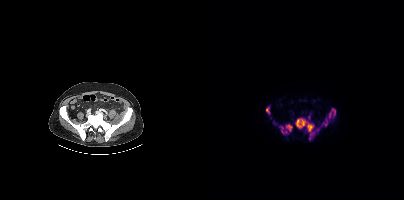
Coordinates are pixels of the whole 404×200 image, on the PET (right) panel. (showing 9 of 11 foci) PSMA-avid tumor lesion bounding boxes (x1, y1, x2, y2): x1=295 y1=118 x2=313 y2=131 | x1=329 y1=108 x2=336 y2=116 | x1=321 y1=119 x2=328 y2=126 | x1=286 y1=124 x2=292 y2=131 | x1=279 y1=125 x2=284 y2=133 | x1=309 y1=133 x2=314 y2=138 | x1=266 y1=107 x2=269 y2=113. Small PSMA-avid foci (2 to 4 PET voxels across) near (center x, center y): (317, 129) | (274, 123).